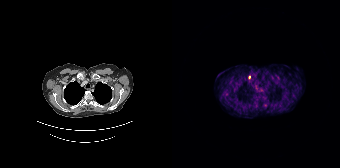
{"image_size":[340,168],"boxes_on":"pet_panel","coord_format":"x0,y0,x1,y1","lesion_bboxes":[],"small_foci_centers":[[249,77]],"modality":"PSMA PET/CT","view":"axial","tracer":"68Ga"}